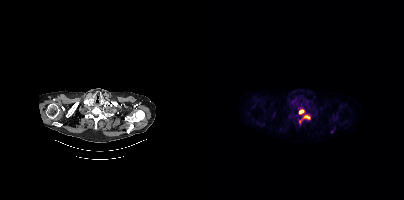
Paired axial CT (left) and PSMA PET (right), [18F]PSMA-1007 tracer. Slice position z = -333 mm. PET matrix 200×200, 4.1 mm in-plane voxel size. Coordinates are pixels of the whole 404×200 image, on the PET (right) panel. PSMA-avid tumor lesion bounding boxes (x1, y1, x2, y2): x1=303 y1=115 x2=310 y2=119 | x1=299 y1=109 x2=304 y2=114. Small PSMA-avid focus (2 to 4 PET voxels across) near (center x, center y): (299, 121).